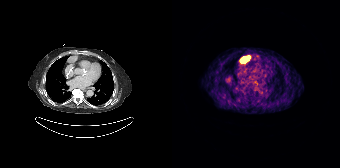
Two-panel axial: CT | PSMA PET, [68Ga]Ga-PSMA-11 tracer. Slice position z = -846 mm. PET matrix 168×168, 4.1 mm in-plane voxel size. Coordinates are pixels of the whole 340×168 image, on the PET (right) panel. PSMA-avid tumor lesion bounding box (x1, y1, x2, y2): x1=240 y1=56 x2=249 y2=62.